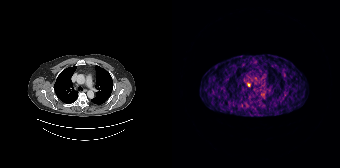
Coordinates are pixels of the whole 340×168 image, on the PET (right) panel. Small PSMA-avid foci (2 to 4 PET voxels across) near (center x, center y): (248, 84) / (256, 90). Left: CT. Right: PSMA PET, same axial level, 68Ga tracer. Acquired on Siemens Biograph 64-4R TruePoint. PET matrix 168×168, 4.1 mm in-plane voxel size.